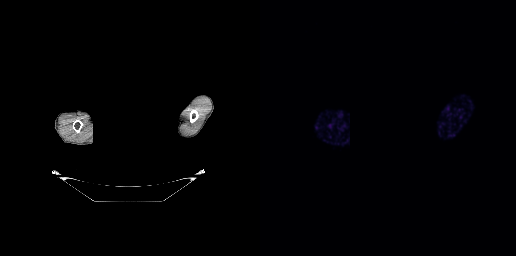
This slice has no annotated PSMA-avid lesion.
redaction: head region blacked out before release | modality: PSMA PET/CT | tracer: 68Ga | view: axial | PET matrix: 256×256